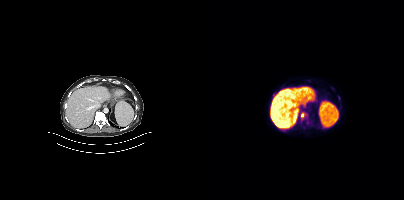
Coordinates are pixels of the whole 404×200 image, on the PET (right) panel. (showing 1 of 2 foci) Small PSMA-avid focus (2 to 4 PET voxels across) near (center x, center y): (303, 114).